Facial anatomy redacted by setting a rectangular region of the head to black. Left: CT. Right: PSMA PET, same axial level, 68Ga-PSMA tracer. Acquired on Siemens Biograph mCT Flow 20. Slice position z = -403 mm. PET matrix 200×200, 4.1 mm in-plane voxel size.
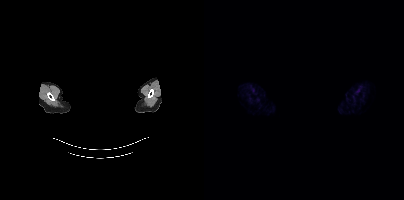
Negative for PSMA-avid disease on this slice.